- Paired axial CT (left) and PSMA PET (right), 18F tracer
- slice position z = -320 mm
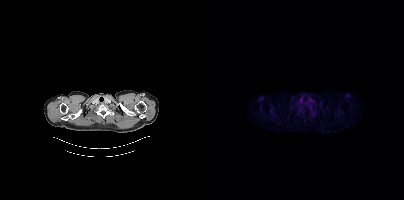
Findings: This slice has no annotated PSMA-avid lesion.